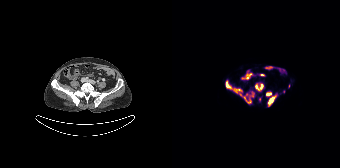
modality: PSMA PET/CT | tracer: [18F]PSMA-1007 | view: axial
Coordinates are pixels of the whole 340×168 image, on the PET (right) panel. (showing 4 of 6 foci) PSMA-avid tumor lesion bounding boxes (x0,y0,x1,y1): [225,80,255,104]; [265,91,277,106]; [254,82,264,92]; [259,97,261,101].